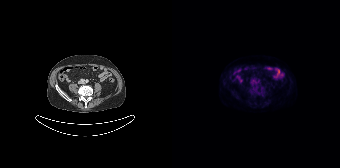
- Two-panel axial: CT | PSMA PET, [18F]PSMA-1007 tracer
- PET matrix 168×168, 4.1 mm in-plane voxel size
Findings: No tumor lesions annotated on this slice.